Left: CT. Right: PSMA PET, same axial level, [18F]PSMA-1007 tracer. Acquired on Siemens Biograph mCT Flow 20.
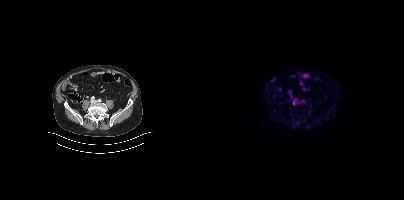
Coordinates are pixels of the whole 404×200 image, on the PET (right) panel. Small PSMA-avid focus (2 to 4 PET voxels across) near (center x, center y): (293, 103).